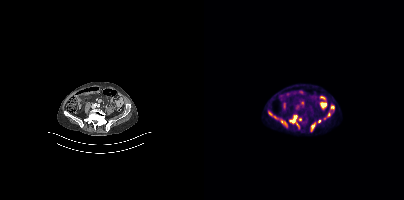
modality: PSMA PET/CT | tracer: 18F-PSMA | view: axial
Coordinates are pixels of the whole 404×200 image, on the PET (right) panel. (showing 2 of 3 foci) Small PSMA-avid foci (2 to 4 PET voxels across) near (center x, center y): (270, 113) (275, 117).